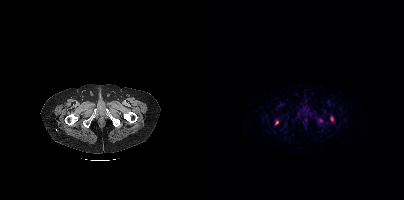
Coordinates are pixels of the whole 404×200 image, on the PET (right) panel. Small PSMA-avid focus (2 to 4 PET voxels across) near (center x, center y): (277, 122). Two-panel axial: CT | PSMA PET, 68Ga tracer. Acquired on Siemens Biograph mCT Flow 20. Slice position z = 255 mm.